Technique: Left: CT. Right: PSMA PET, same axial level, 18F-PSMA tracer. slice position z = -310 mm. PET matrix 256×256, 2.7 mm in-plane voxel size.
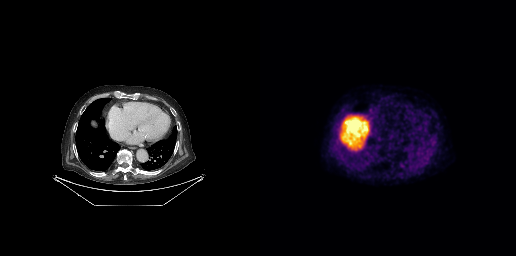
Findings: No tumor lesions annotated on this slice.